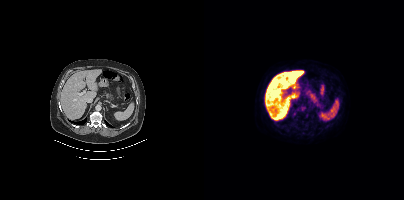
{"image_size":[404,200],"boxes_on":"pet_panel","coord_format":"x0,y0,x1,y1","lesion_bboxes":[],"small_foci_centers":[[298,109]],"modality":"PSMA PET/CT","view":"axial","tracer":"18F"}